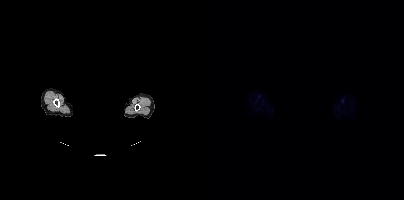
{"image_size":[404,200],"boxes_on":"pet_panel","coord_format":"x0,y0,x1,y1","psma_avid_lesions":false,"de-identification":"rectangular block over head set to black","modality":"PSMA PET/CT","view":"axial","tracer":"18F"}